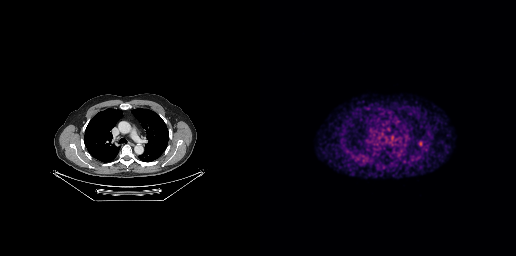
modality: PSMA PET/CT | tracer: 68Ga | view: axial
Coordinates are pixels of the whole 516×256 image, on the PET (right) panel. Small PSMA-avid focus (2 to 4 PET voxels across) near (center x, center y): (420, 142).